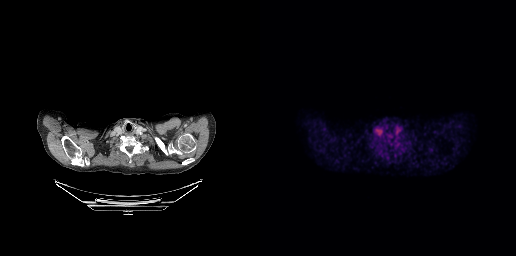
Negative for PSMA-avid disease on this slice. Paired axial CT (left) and PSMA PET (right), 18F-PSMA tracer. PET matrix 256×256, 2.7 mm in-plane voxel size.